- Paired axial CT (left) and PSMA PET (right), 18F tracer
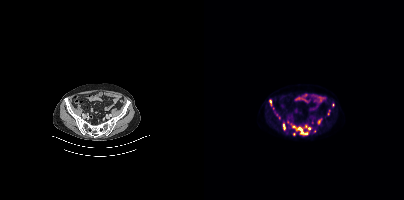
Findings: Coordinates are pixels of the whole 404×200 image, on the PET (right) panel. (showing 9 of 15 foci) PSMA-avid tumor lesion bounding boxes (x1, y1, x2, y2): x1=296 y1=127 x2=308 y2=135; x1=317 y1=118 x2=321 y2=124; x1=283 y1=123 x2=285 y2=129; x1=269 y1=100 x2=271 y2=105. Small PSMA-avid foci (2 to 4 PET voxels across) near (center x, center y): (309, 128); (294, 134); (305, 126); (332, 105); (279, 117).